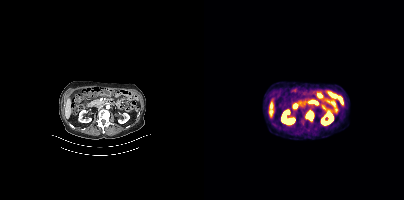
Coordinates are pixels of the whole 404×200 image, on the PET (right) panel. PSMA-avid tumor lesion bounding box (x1, y1, x2, y2): x1=306 y1=111 x2=313 y2=119.